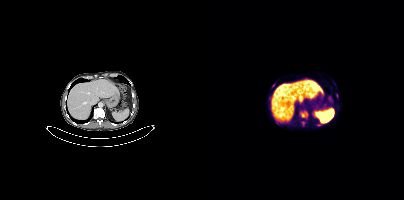
{"modality":"PSMA PET/CT","view":"axial","tracer":"18F","image_size":[404,200],"boxes_on":"pet_panel","coord_format":"x0,y0,x1,y1","partial":true,"lesion_bboxes":[[301,112,307,117]]}